Technique: Left: CT. Right: PSMA PET, same axial level, 18F tracer. slice 236 of 431.
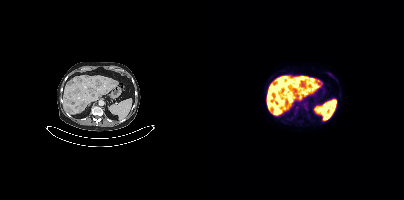
Findings: Coordinates are pixels of the whole 404×200 image, on the PET (right) panel. PSMA-avid tumor lesion bounding boxes (x1, y1, x2, y2): x1=270 y1=106 x2=279 y2=114 / x1=296 y1=76 x2=303 y2=82 / x1=269 y1=97 x2=275 y2=103 / x1=328 y1=73 x2=333 y2=77.